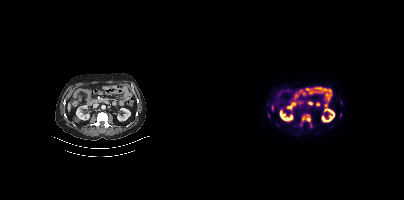
Coordinates are pixels of the whole 404×200 image, on the PET (right) panel. PSMA-avid tumor lesion bounding boxes (partial; 3 more foci not listed):
| # | x0 | y0 | x1 | y1 |
|---|---|---|---|---|
| 1 | 302 | 114 | 310 | 122 |
| 2 | 340 | 113 | 341 | 117 |
Small PSMA-avid focus (2 to 4 PET voxels across) near (center x, center y): (268, 115).
Paired axial CT (left) and PSMA PET (right), 18F-PSMA tracer. Slice position z = -1270 mm. PET matrix 200×200, 4.1 mm in-plane voxel size.